Two-panel axial: CT | PSMA PET, [18F]PSMA-1007 tracer. Slice 147 of 299.
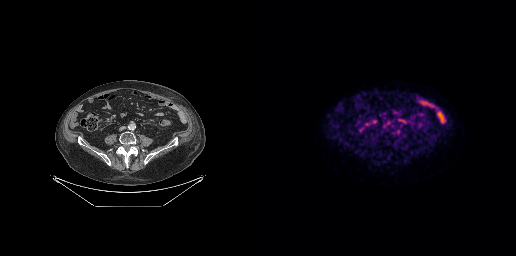
Coordinates are pixels of the whole 516×256 image, on the PET (right) panel. Small PSMA-avid foci (2 to 4 PET voxels across) near (center x, center y): (398, 131); (384, 124).